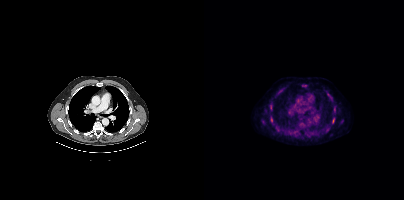
Coordinates are pixels of the whole 404×200 image, on the PET (right) panel. PSMA-avid tumor lesion bounding boxes (x0, y0)-(x1, y1): (270, 105)-(272, 110) | (332, 118)-(334, 122). Small PSMA-avid focus (2 to 4 PET voxels across) near (center x, center y): (271, 120).